Left: CT. Right: PSMA PET, same axial level, 18F tracer. Slice 77 of 417. PET matrix 200×200, 4.1 mm in-plane voxel size.
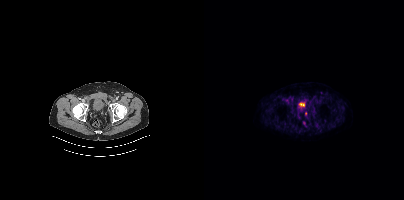
Coordinates are pixels of the whole 404×200 image, on the PET (right) panel. Small PSMA-avid foci (2 to 4 PET voxels across) near (center x, center y): (304, 123); (305, 113).